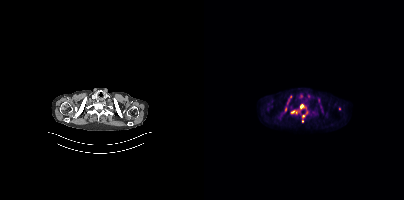
- Paired axial CT (left) and PSMA PET (right), 18F tracer
- PET matrix 200×200, 4.1 mm in-plane voxel size
Findings: Coordinates are pixels of the whole 404×200 image, on the PET (right) panel. (showing 3 of 4 foci) PSMA-avid tumor lesion bounding boxes (x0,y0,x1,y1): [290,103,308,122], [280,106,287,116], [320,105,323,112].